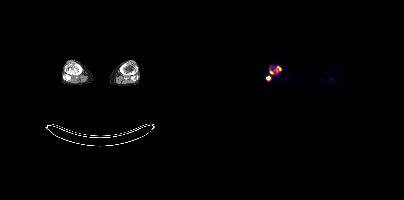
Coordinates are pixels of the whole 404×200 image, on the PET (right) panel. PSMA-avid tumor lesion bounding boxes (x1, y1, x2, y2): x1=275 y1=66 x2=281 y2=73; x1=266 y1=76 x2=270 y2=80. Small PSMA-avid focus (2 to 4 PET voxels across) near (center x, center y): (271, 71).